modality: PSMA PET/CT | tracer: 68Ga-PSMA | view: axial
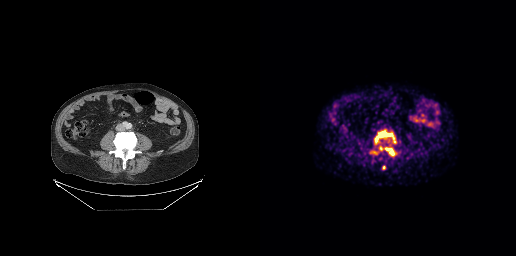
Coordinates are pixels of the whole 516×256 image, on the PET (right) panel. PSMA-avid tumor lesion bounding boxes (x1, y1, x2, y2): x1=374 y1=129 x2=396 y2=143 / x1=384 y1=147 x2=395 y2=156 / x1=379 y1=146 x2=382 y2=150. Small PSMA-avid focus (2 to 4 PET voxels across) near (center x, center y): (383, 167).